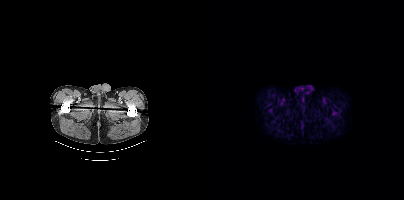
Technique: Paired axial CT (left) and PSMA PET (right), 18F tracer. slice 24 of 438.
Findings: Negative for PSMA-avid disease on this slice.